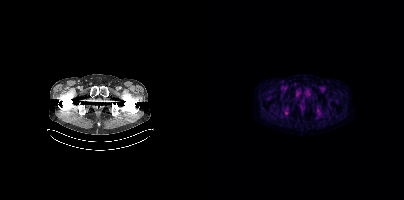
No PSMA-avid tumor lesions on this slice.